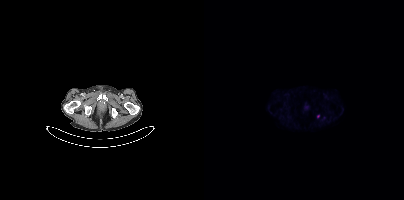
Coordinates are pixels of the whole 404×200 image, on the PET (right) panel. Small PSMA-avid focus (2 to 4 PET voxels across) near (center x, center y): (318, 116).
modality: PSMA PET/CT | tracer: 18F | view: axial